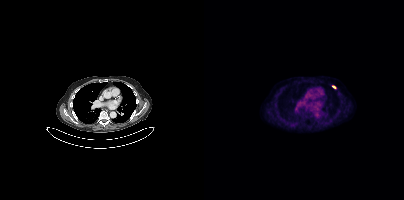
Technique: Paired axial CT (left) and PSMA PET (right), 18F-PSMA tracer. slice 272 of 401.
Findings: Coordinates are pixels of the whole 404×200 image, on the PET (right) panel. Small PSMA-avid focus (2 to 4 PET voxels across) near (center x, center y): (334, 87).